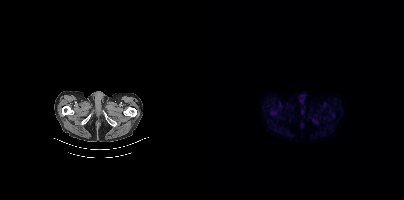
{"image_size":[404,200],"boxes_on":"pet_panel","coord_format":"x0,y0,x1,y1","psma_avid_lesions":false,"modality":"PSMA PET/CT","view":"axial","tracer":"18F"}